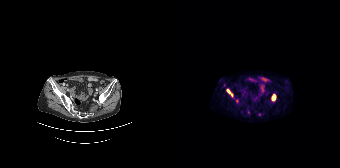
Coordinates are pixels of the whole 340×168 image, on the PET (right) panel. (showing 4 of 5 foci) PSMA-avid tumor lesion bounding boxes (x0, y0)-(x1, y1): (272, 95)-(275, 100) / (227, 89)-(232, 96). Small PSMA-avid foci (2 to 4 PET voxels across) near (center x, center y): (248, 112) / (236, 100).